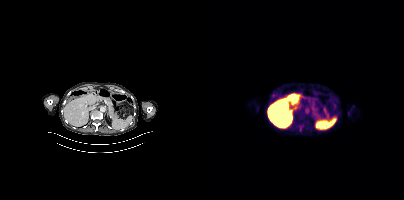
No tumor lesions annotated on this slice.